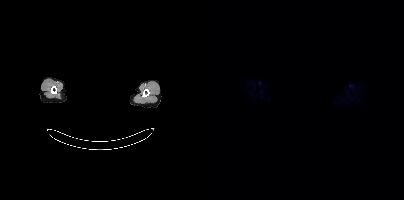
{"image_size":[404,200],"boxes_on":"pet_panel","coord_format":"x0,y0,x1,y1","psma_avid_lesions":false,"modality":"PSMA PET/CT","view":"axial","tracer":"18F","deidentification":"rectangular block over head set to black"}